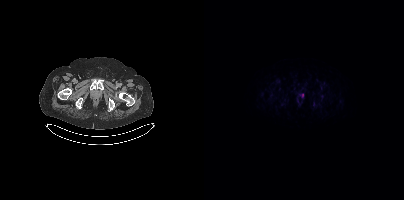
Left: CT. Right: PSMA PET, same axial level, [18F]PSMA-1007 tracer. Slice position z = -869 mm. PET matrix 200×200, 4.1 mm in-plane voxel size. Coordinates are pixels of the whole 404×200 image, on the PET (right) panel. Small PSMA-avid focus (2 to 4 PET voxels across) near (center x, center y): (302, 95).